- Two-panel axial: CT | PSMA PET, 18F tracer
- slice 319 of 444
- PET matrix 200×200, 4.1 mm in-plane voxel size
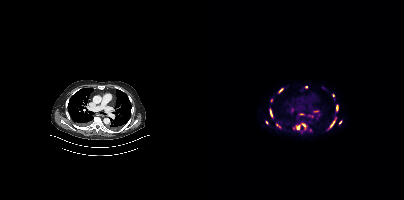
Findings: Coordinates are pixels of the whole 404×200 image, on the PET (right) panel. (showing 12 of 14 foci) PSMA-avid tumor lesion bounding boxes (x0,y0,x1,y1): [293,123,307,130], [328,117,336,129], [336,105,338,111], [270,109,272,117], [332,93,335,100], [276,124,280,127], [279,88,282,92]. Small PSMA-avid foci (2 to 4 PET voxels across) near (center x, center y): (340, 122), (306, 87), (266, 122), (271, 100), (310, 129).